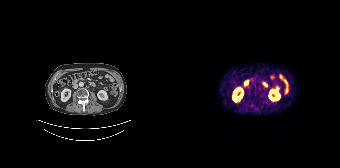
No PSMA-avid tumor lesions on this slice.